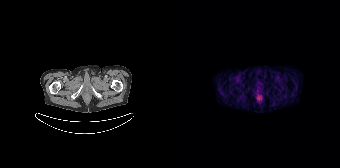
{"image_size":[340,168],"boxes_on":"pet_panel","coord_format":"x0,y0,x1,y1","psma_avid_lesions":false,"modality":"PSMA PET/CT","view":"axial","tracer":"68Ga-PSMA"}